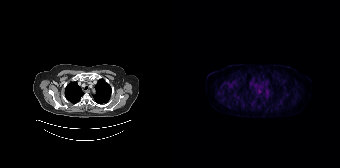
Technique: Left: CT. Right: PSMA PET, same axial level, 18F-PSMA tracer. slice 130 of 165. PET matrix 168×168, 4.1 mm in-plane voxel size.
Findings: Negative for PSMA-avid disease on this slice.